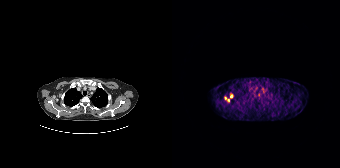
Findings: Coordinates are pixels of the whole 340×168 image, on the PET (right) panel. PSMA-avid tumor lesion bounding box (x0, y0)-(x1, y1): (224, 93)-(233, 102).
Technique: Paired axial CT (left) and PSMA PET (right), 68Ga-PSMA tracer. acquired on Siemens Biograph 64-4R TruePoint. slice position z = -200 mm. PET matrix 168×168, 4.1 mm in-plane voxel size.